Paired axial CT (left) and PSMA PET (right), 18F tracer. Slice 255 of 435.
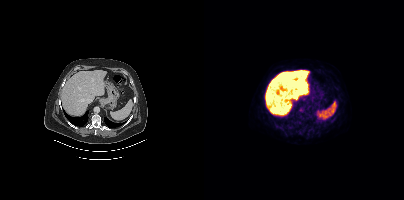
No PSMA-avid tumor lesions on this slice.